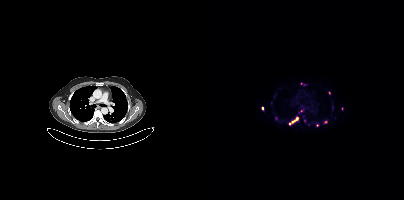
Technique: Left: CT. Right: PSMA PET, same axial level, 68Ga tracer. slice 298 of 411.
Findings: Coordinates are pixels of the whole 404×200 image, on the PET (right) panel. (showing 7 of 12 foci) PSMA-avid tumor lesion bounding box (x0, y0)-(x1, y1): (289, 117)-(298, 124). Small PSMA-avid foci (2 to 4 PET voxels across) near (center x, center y): (276, 118) | (325, 122) | (329, 92) | (262, 108) | (317, 125) | (304, 120).